Technique: Two-panel axial: CT | PSMA PET, [18F]PSMA-1007 tracer. acquired on Siemens Biograph mCT Flow 20. slice 150 of 385. PET matrix 200×200, 4.1 mm in-plane voxel size.
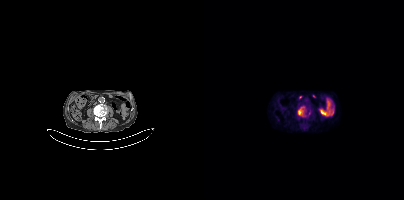
Findings: Coordinates are pixels of the whole 404×200 image, on the PET (right) panel. (showing 1 of 2 foci) PSMA-avid tumor lesion bounding box (x1, y1, x2, y2): x1=298 y1=106 x2=304 y2=116.